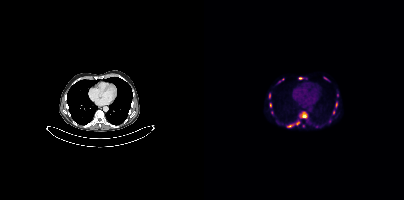
Technique: Two-panel axial: CT | PSMA PET, 18F tracer. acquired on Siemens Biograph mCT Flow 20. PET matrix 200×200, 4.1 mm in-plane voxel size.
Findings: Coordinates are pixels of the whole 404×200 image, on the PET (right) panel. (showing 9 of 13 foci) PSMA-avid tumor lesion bounding boxes (x1, y1, x2, y2): x1=299 y1=111 x2=307 y2=118 / x1=287 y1=121 x2=299 y2=127 / x1=324 y1=77 x2=328 y2=80 / x1=270 y1=103 x2=271 y2=107 / x1=336 y1=103 x2=337 y2=107. Small PSMA-avid foci (2 to 4 PET voxels across) near (center x, center y): (300, 78) / (269, 95) / (333, 112) / (329, 121).